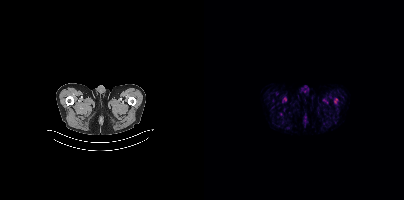
Coordinates are pixels of the whole 404×200 image, on the PET (right) panel. Small PSMA-avid focus (2 to 4 PET voxels across) near (center x, center y): (335, 101).